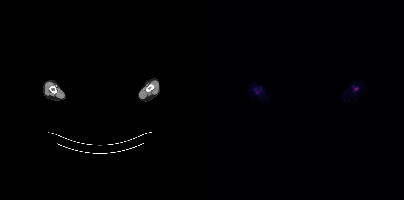
Coordinates are pixels of the whole 404×200 image, on the PET (right) panel. PSMA-avid tumor lesion bounding box (x0,y0,x1,y1): [354,87,358,90]. Small PSMA-avid focus (2 to 4 PET voxels across) near (center x, center y): (256, 92).
de-identification: privacy mask over head | modality: PSMA PET/CT | tracer: 18F-PSMA | view: axial